Paired axial CT (left) and PSMA PET (right), [68Ga]Ga-PSMA-11 tracer. Acquired on GE Discovery 690.
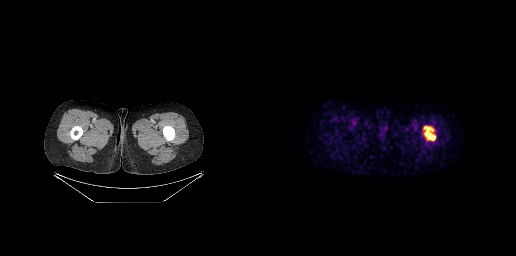
Coordinates are pixels of the whole 516×256 image, on the PET (right) panel. PSMA-avid tumor lesion bounding boxes:
| # | x0 | y0 | x1 | y1 |
|---|---|---|---|---|
| 1 | 424 | 126 | 435 | 140 |